- Two-panel axial: CT | PSMA PET, [18F]PSMA-1007 tracer
- PET matrix 200×200, 4.1 mm in-plane voxel size
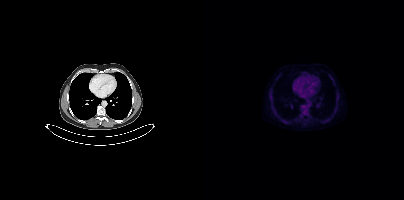
Findings: Negative for PSMA-avid disease on this slice.